Two-panel axial: CT | PSMA PET, [18F]PSMA-1007 tracer. Slice 308 of 383. PET matrix 200×200, 4.1 mm in-plane voxel size.
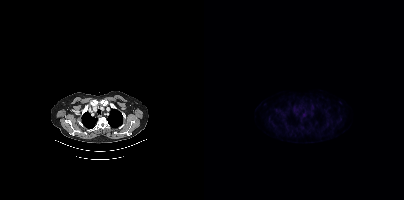
No PSMA-avid tumor lesions on this slice.